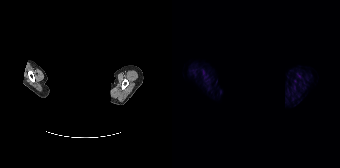
{"modality":"PSMA PET/CT","view":"axial","tracer":"[18F]PSMA-1007","image_size":[340,168],"boxes_on":"pet_panel","coord_format":"x0,y0,x1,y1","de-identification":"facial region redacted","psma_avid_lesions":false}